- an anonymization step blacked out a rectangle over the head in this scan
- Left: CT. Right: PSMA PET, same axial level, 18F tracer
- slice position z = -59 mm
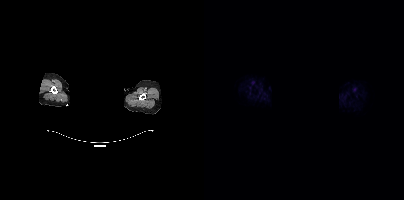
Findings: No tumor lesions annotated on this slice.